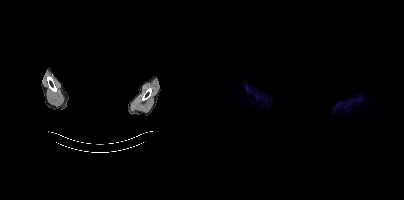
deidentification: rectangular block over head set to black | modality: PSMA PET/CT | tracer: 18F-PSMA | view: axial | PET matrix: 200×200
This slice has no annotated PSMA-avid lesion.